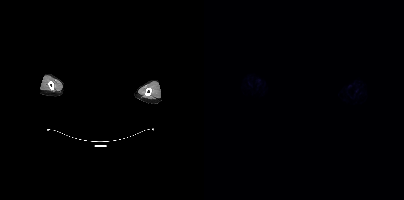
Technique: Left: CT. Right: PSMA PET, same axial level, 18F-PSMA tracer. acquired on Siemens Biograph mCT Flow 20. slice 420 of 431. PET matrix 200×200, 4.1 mm in-plane voxel size.
Note: Any black rectangle over the head is a privacy mask, not anatomy.
Findings: Negative for PSMA-avid disease on this slice.